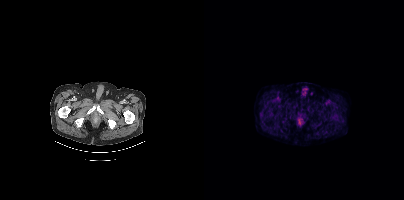
{"modality":"PSMA PET/CT","view":"axial","tracer":"18F-PSMA","image_size":[404,200],"boxes_on":"pet_panel","coord_format":"x0,y0,x1,y1","psma_avid_lesions":false}